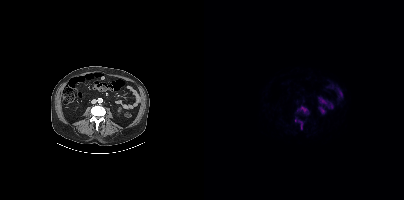
Coordinates are pixels of the whole 404×200 image, on the PET (right) panel. (showing 3 of 4 foci) PSMA-avid tumor lesion bounding boxes (x0, y0)-(x1, y1): (299, 106)-(307, 112); (298, 121)-(302, 129). Small PSMA-avid focus (2 to 4 PET voxels across) near (center x, center y): (295, 120).